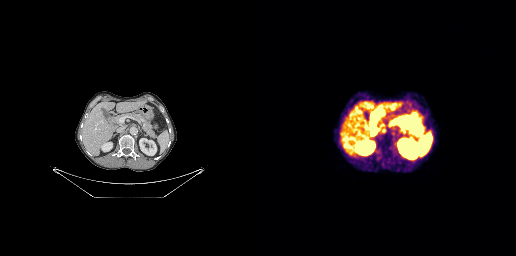
{"image_size":[516,256],"boxes_on":"pet_panel","coord_format":"x0,y0,x1,y1","lesion_bboxes":[[379,126,386,133]],"modality":"PSMA PET/CT","view":"axial","tracer":"[68Ga]Ga-PSMA-11"}